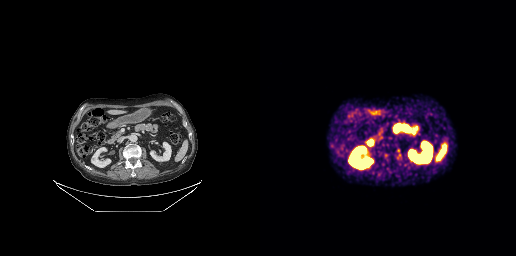
{"modality":"PSMA PET/CT","view":"axial","tracer":"68Ga-PSMA","image_size":[516,256],"boxes_on":"pet_panel","coord_format":"x0,y0,x1,y1","lesion_bboxes":[[397,149,400,154]],"small_foci_centers":[[331,145]]}